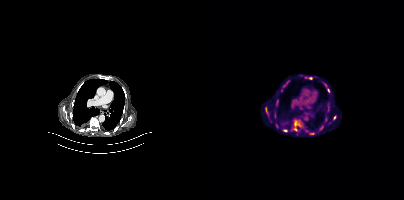
Coordinates are pixels of the whole 404×200 image, on the PET (right) panel. (showing 5 of 8 foci) PSMA-avid tumor lesion bounding boxes (x0,y0,x1,y1): [292,119,303,131]; [265,107,268,116]; [276,100,278,105]. Small PSMA-avid foci (2 to 4 PET voxels across) near (center x, center y): (334, 117); (285, 130).